modality: PSMA PET/CT | tracer: [18F]PSMA-1007 | view: axial | PET matrix: 200×200
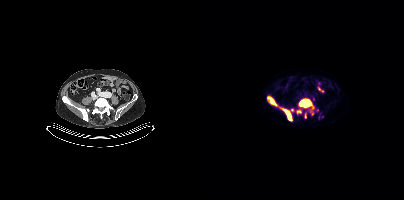
Coordinates are pixels of the whole 404×200 image, on the PET (right) panel. (showing 6 of 8 foci) PSMA-avid tumor lesion bounding boxes (x0, y0)-(x1, y1): (299, 99)-(311, 107) | (281, 108)-(291, 120) | (268, 97)-(276, 105) | (297, 109)-(301, 113). Small PSMA-avid foci (2 to 4 PET voxels across) near (center x, center y): (312, 112) | (305, 115).